- Left: CT. Right: PSMA PET, same axial level, 18F tracer
- acquired on Siemens Biograph mCT Flow 20
- PET matrix 200×200, 4.1 mm in-plane voxel size
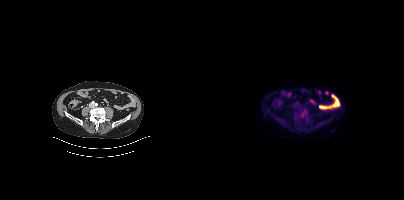
Findings: Coordinates are pixels of the whole 404×200 image, on the PET (right) panel. PSMA-avid tumor lesion bounding box (x1, y1, x2, y2): x1=299 y1=110 x2=306 y2=117.